Left: CT. Right: PSMA PET, same axial level, 18F tracer. Slice 307 of 393.
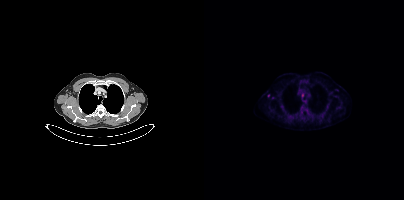
Coordinates are pixels of the whole 404×200 image, on the PET (right) panel. (showing 2 of 3 foci) Small PSMA-avid foci (2 to 4 PET voxels across) near (center x, center y): (302, 95) / (268, 95).